Technique: Paired axial CT (left) and PSMA PET (right), 68Ga tracer.
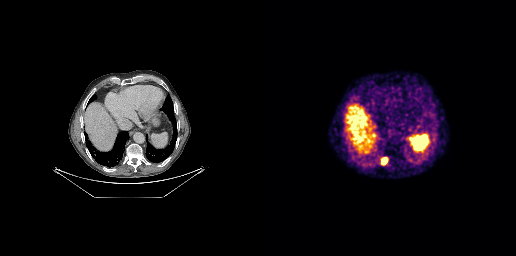
Findings: Coordinates are pixels of the whole 516×256 image, on the PET (right) panel. PSMA-avid tumor lesion bounding box (x0,y0,x1,y1): [382,157,387,164].